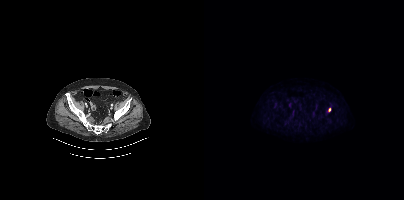
Findings: Coordinates are pixels of the whole 404×200 image, on the PET (right) panel. Small PSMA-avid focus (2 to 4 PET voxels across) near (center x, center y): (329, 109).
Technique: Paired axial CT (left) and PSMA PET (right), [18F]PSMA-1007 tracer. acquired on Siemens Biograph mCT Flow 20. slice 118 of 450.